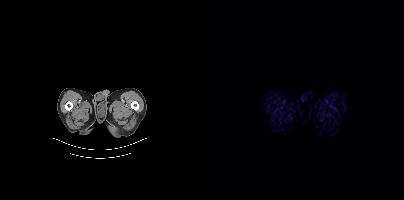
{"image_size":[404,200],"boxes_on":"pet_panel","coord_format":"x0,y0,x1,y1","psma_avid_lesions":false,"modality":"PSMA PET/CT","view":"axial","tracer":"18F-PSMA"}